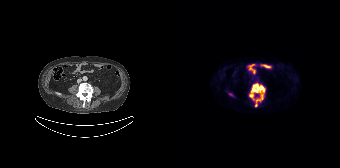
Technique: Left: CT. Right: PSMA PET, same axial level, [18F]PSMA-1007 tracer.
Findings: Coordinates are pixels of the whole 340×168 image, on the PET (right) panel. (showing 1 of 2 foci) PSMA-avid tumor lesion bounding box (x0,y0,x1,y1): [249,83,265,106].